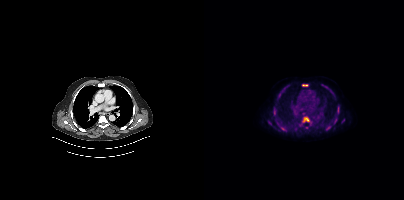
Left: CT. Right: PSMA PET, same axial level, [18F]PSMA-1007 tracer. PET matrix 200×200, 4.1 mm in-plane voxel size. Coordinates are pixels of the whole 404×200 image, on the PET (right) panel. (showing 10 of 12 foci) PSMA-avid tumor lesion bounding boxes (x0, y0)-(x1, y1): (303, 117)-(309, 121) | (337, 105)-(339, 114) | (279, 124)-(286, 130) | (302, 84)-(308, 86) | (274, 107)-(275, 114) | (334, 118)-(336, 123) | (322, 84)-(326, 87). Small PSMA-avid foci (2 to 4 PET voxels across) near (center x, center y): (329, 127) | (343, 120) | (306, 127).